An anonymization step blacked out a rectangle over the head in this scan. Two-panel axial: CT | PSMA PET, 68Ga tracer. Slice 152 of 165.
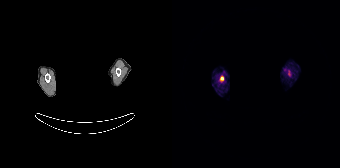
Coordinates are pixels of the whole 340×168 image, on the PET (right) panel. Small PSMA-avid focus (2 to 4 PET voxels across) near (center x, center y): (221, 78).